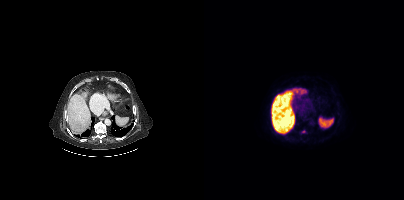
{"image_size":[404,200],"boxes_on":"pet_panel","coord_format":"x0,y0,x1,y1","lesion_bboxes":[],"small_foci_centers":[[303,131]],"modality":"PSMA PET/CT","view":"axial","tracer":"[18F]PSMA-1007"}